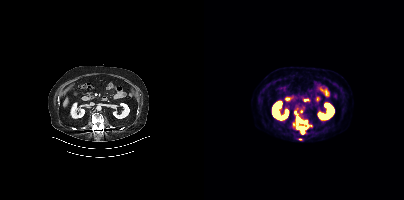
Coordinates are pixels of the whole 404×200 image, on the PET (right) panel. (showing 5 of 7 foci) PSMA-avid tumor lesion bounding boxes (x0, y0)-(x1, y1): (296, 123)-(308, 130) | (296, 117)-(307, 122). Small PSMA-avid foci (2 to 4 PET voxels across) near (center x, center y): (301, 111) | (295, 111) | (302, 132).
modality: PSMA PET/CT | tracer: [18F]PSMA-1007 | view: axial